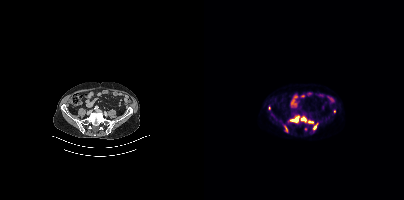
{"modality":"PSMA PET/CT","view":"axial","tracer":"18F","image_size":[404,200],"boxes_on":"pet_panel","coord_format":"x0,y0,x1,y1","partial":true,"lesion_bboxes":[[290,117,298,122],[301,117,306,122],[308,120,313,123],[313,123,317,129]],"small_foci_centers":[[269,108],[334,111]]}